Two-panel axial: CT | PSMA PET, 18F tracer. Acquired on Siemens Biograph mCT Flow 20. Slice position z = -1678 mm. PET matrix 200×200, 4.1 mm in-plane voxel size.
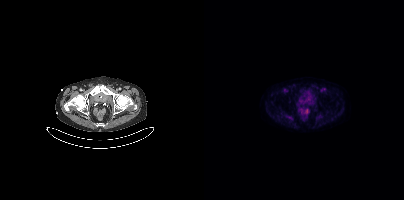
No PSMA-avid tumor lesions on this slice.